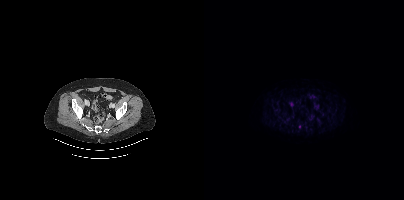
Findings: Coordinates are pixels of the whole 404×200 image, on the PET (right) panel. Small PSMA-avid focus (2 to 4 PET voxels across) near (center x, center y): (299, 126).
- Two-panel axial: CT | PSMA PET, 18F tracer
- slice 86 of 444
- PET matrix 200×200, 4.1 mm in-plane voxel size